The face region was removed for patient privacy by blanking a rectangle over the head.
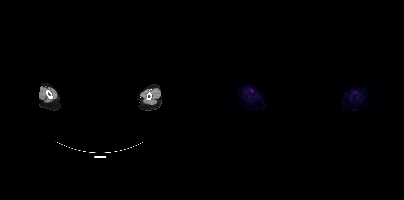
This slice has no annotated PSMA-avid lesion.